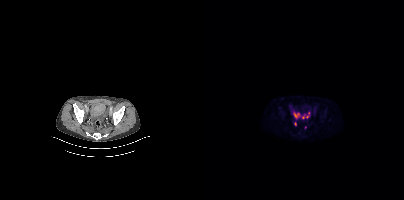
{"image_size":[404,200],"boxes_on":"pet_panel","coord_format":"x0,y0,x1,y1","lesion_bboxes":[[293,113,299,117]],"small_foci_centers":[[295,123],[307,116],[303,117],[308,112],[305,127]],"modality":"PSMA PET/CT","view":"axial","tracer":"18F-PSMA"}